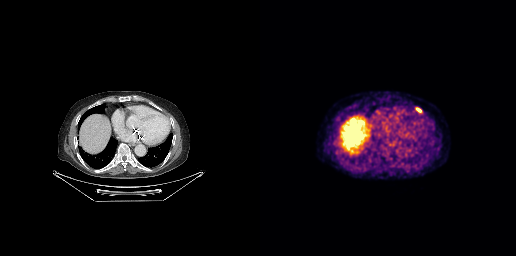
Findings: Coordinates are pixels of the whole 516×256 image, on the PET (right) panel. PSMA-avid tumor lesion bounding box (x0, y0)-(x1, y1): (416, 108)-(421, 111).
- Paired axial CT (left) and PSMA PET (right), 18F-PSMA tracer
- acquired on GE Discovery 690
- slice 178 of 263
- PET matrix 256×256, 2.7 mm in-plane voxel size